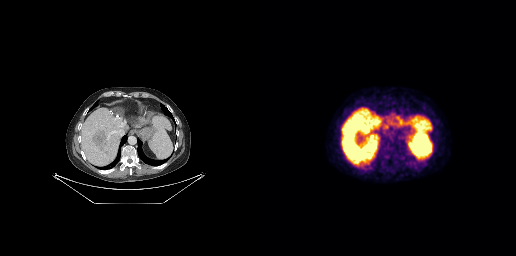
{"modality":"PSMA PET/CT","view":"axial","tracer":"18F-PSMA","image_size":[516,256],"boxes_on":"pet_panel","coord_format":"x0,y0,x1,y1","psma_avid_lesions":false}